Technique: Two-panel axial: CT | PSMA PET, [18F]PSMA-1007 tracer.
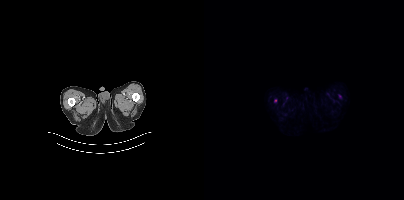
Findings: Coordinates are pixels of the whole 404×200 image, on the PET (right) panel. Small PSMA-avid focus (2 to 4 PET voxels across) near (center x, center y): (275, 100).